Left: CT. Right: PSMA PET, same axial level, 18F-PSMA tracer. Acquired on Siemens Biograph mCT Flow 20. Slice 231 of 427. PET matrix 200×200, 4.1 mm in-plane voxel size.
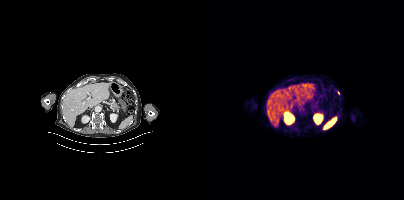
Only PSMA-avid lesion pieces thinner than 2 PET voxels on this slice (not listed).